modality: PSMA PET/CT | tracer: 18F-PSMA | view: axial
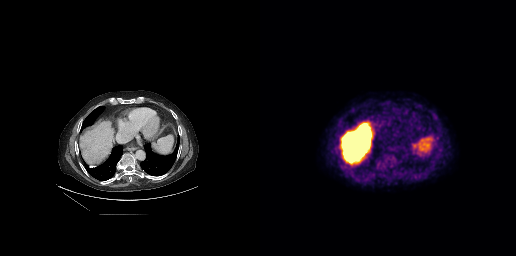
Coordinates are pixels of the whole 516×256 image, on the PET (right) panel. PSMA-avid tumor lesion bounding box (x0,y0,x1,y1): [349,107,356,113].